Paired axial CT (left) and PSMA PET (right), [18F]PSMA-1007 tracer.
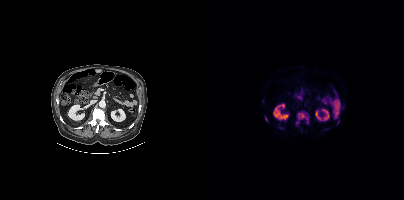
Coordinates are pixels of the whole 404×200 image, on the PET (right) panel. PSMA-avid tumor lesion bounding boxes (x1, y1, x2, y2): x1=296 y1=111 x2=309 y2=125 / x1=265 y1=116 x2=267 y2=121.